modality: PSMA PET/CT | tracer: [18F]PSMA-1007 | view: axial
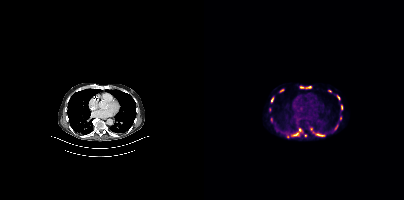
Coordinates are pixels of the whole 404×200 image, on the PET (right) panel. (showing 12 of 15 foci) PSMA-avid tumor lesion bounding boxes (x0, y0)-(x1, y1): (299, 85)-(312, 89) | (291, 128)-(302, 136) | (316, 133)-(324, 136) | (271, 97)-(273, 102) | (337, 95)-(340, 100) | (341, 105)-(342, 110) | (340, 116)-(341, 120) | (335, 125)-(338, 129). Small PSMA-avid foci (2 to 4 PET voxels across) near (center x, center y): (281, 90) | (329, 91) | (311, 129) | (305, 135).